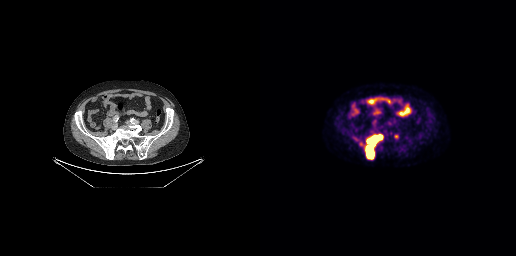
Coordinates are pixels of the whole 516×256 image, on the PET (right) panel. (showing 2 of 3 foci) PSMA-avid tumor lesion bounding box (x1, y1, x2, y2): x1=365 y1=134 x2=383 y2=159. Small PSMA-avid focus (2 to 4 PET voxels across) near (center x, center y): (396, 136).